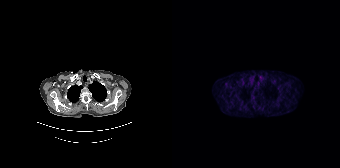
No PSMA-avid tumor lesions on this slice. Left: CT. Right: PSMA PET, same axial level, 68Ga tracer. Slice 159 of 195. PET matrix 168×168, 4.1 mm in-plane voxel size.